Technique: Paired axial CT (left) and PSMA PET (right), [18F]PSMA-1007 tracer. acquired on Siemens Biograph mCT Flow 20.
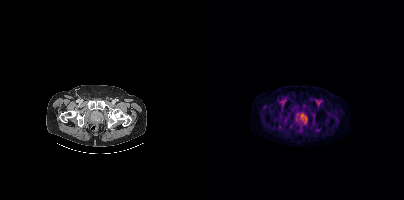
Findings: Coordinates are pixels of the whole 404×200 image, on the PET (right) panel. PSMA-avid tumor lesion bounding box (x0,y0,x1,y1): [300,113,307,121].